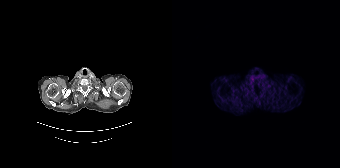
Paired axial CT (left) and PSMA PET (right), 68Ga-PSMA tracer. Slice position z = -738 mm. PET matrix 168×168, 4.1 mm in-plane voxel size. No tumor lesions annotated on this slice.